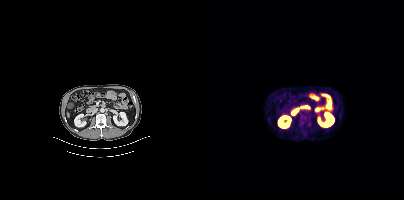
{"modality":"PSMA PET/CT","view":"axial","tracer":"18F-PSMA","image_size":[404,200],"boxes_on":"pet_panel","coord_format":"x0,y0,x1,y1","lesion_bboxes":[[299,115,311,127]]}